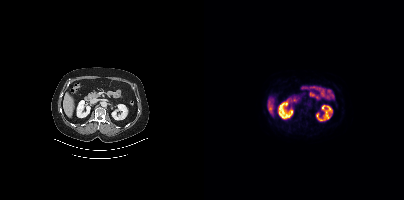
Two-panel axial: CT | PSMA PET, 18F-PSMA tracer. Acquired on Siemens Biograph mCT Flow 20. Slice position z = -734 mm. Negative for PSMA-avid disease on this slice.